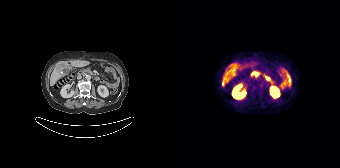
Coordinates are pixels of the whole 340×168 image, on the PET (right) panel. PSMA-avid tumor lesion bounding box (x1, y1, x2, y2): x1=222 y1=82 x2=224 y2=86. Small PSMA-avid foci (2 to 4 PET voxels across) near (center x, center y): (226, 72) / (232, 69). Two-panel axial: CT | PSMA PET, 68Ga tracer.